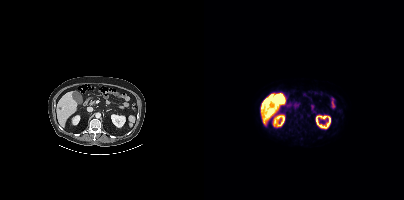
{"modality":"PSMA PET/CT","view":"axial","tracer":"18F-PSMA","image_size":[404,200],"boxes_on":"pet_panel","coord_format":"x0,y0,x1,y1","psma_avid_lesions":false}